Paired axial CT (left) and PSMA PET (right), 18F tracer. Slice position z = -242 mm. Part of this slice was blanked for de-identification.
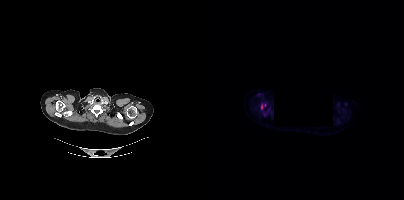
Coordinates are pixels of the whole 404×200 image, on the PET (right) panel. (showing 1 of 2 foci) Small PSMA-avid focus (2 to 4 PET voxels across) near (center x, center y): (261, 106).